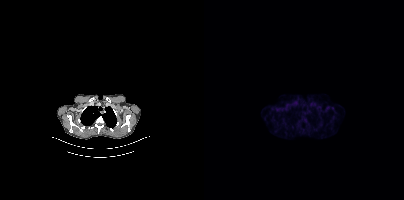
{"modality":"PSMA PET/CT","view":"axial","tracer":"[18F]PSMA-1007","image_size":[404,200],"boxes_on":"pet_panel","coord_format":"x0,y0,x1,y1","psma_avid_lesions":false}